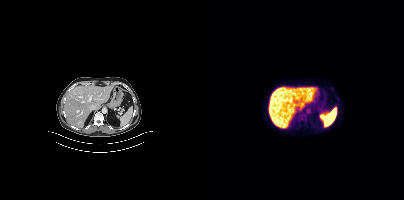
Findings: No tumor lesions annotated on this slice.
- Left: CT. Right: PSMA PET, same axial level, 18F tracer
- acquired on Siemens Biograph mCT Flow 20
- slice 233 of 409